Technique: Paired axial CT (left) and PSMA PET (right), [18F]PSMA-1007 tracer. slice 59 of 165. PET matrix 168×168, 4.1 mm in-plane voxel size.
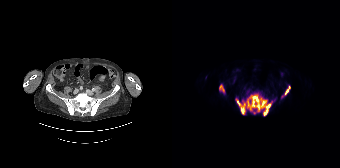
Findings: Coordinates are pixels of the whole 340×168 image, on the PET (right) panel. PSMA-avid tumor lesion bounding boxes (x0,y0,x1,y1): [235,93,272,116], [219,84,225,93], [281,86,290,97].